Technique: Left: CT. Right: PSMA PET, same axial level, 18F-PSMA tracer. acquired on Siemens Biograph mCT Flow 20. slice 267 of 401.
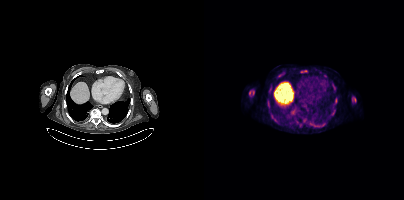
Findings: Coordinates are pixels of the whole 404×200 image, on the PET (right) panel. (showing 5 of 6 foci) PSMA-avid tumor lesion bounding boxes (x1, y1, x2, y2): x1=249 y1=91 x2=254 y2=94 | x1=352 y1=97 x2=355 y2=102 | x1=267 y1=104 x2=269 y2=108. Small PSMA-avid foci (2 to 4 PET voxels across) near (center x, center y): (275, 120) | (280, 75).